Two-panel axial: CT | PSMA PET, [18F]PSMA-1007 tracer. Acquired on Siemens Biograph mCT Flow 20. Slice position z = -124 mm. PET matrix 200×200, 4.1 mm in-plane voxel size. Head region blanked for anonymization (face removed).
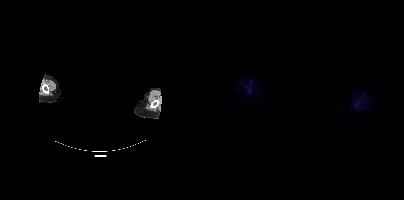
No PSMA-avid tumor lesions on this slice.